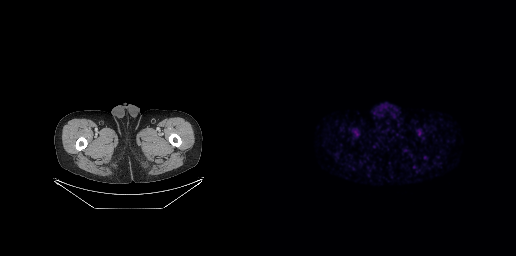
Two-panel axial: CT | PSMA PET, [68Ga]Ga-PSMA-11 tracer. Slice 21 of 263. No PSMA-avid tumor lesions on this slice.